Technique: Paired axial CT (left) and PSMA PET (right), 18F tracer. acquired on Siemens Biograph mCT Flow 20. PET matrix 200×200, 4.1 mm in-plane voxel size.
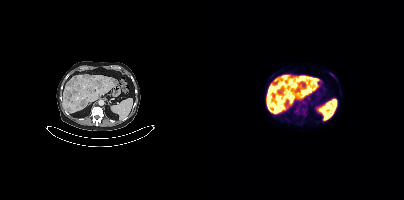
Findings: Coordinates are pixels of the whole 404×200 image, on the PET (right) panel. PSMA-avid tumor lesion bounding boxes (x0,y0,x1,y1): [295,76,304,82] [271,107,279,113] [330,73,335,78]. Small PSMA-avid focus (2 to 4 PET voxels across) near (center x, center y): (272, 100).